Technique: Two-panel axial: CT | PSMA PET, [18F]PSMA-1007 tracer. PET matrix 168×168, 4.1 mm in-plane voxel size.
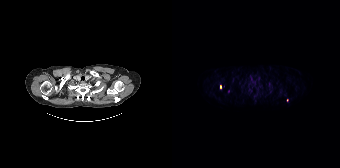
Findings: Coordinates are pixels of the whole 340×168 image, on the PET (right) panel. Small PSMA-avid foci (2 to 4 PET voxels across) near (center x, center y): (220, 86) / (287, 100).